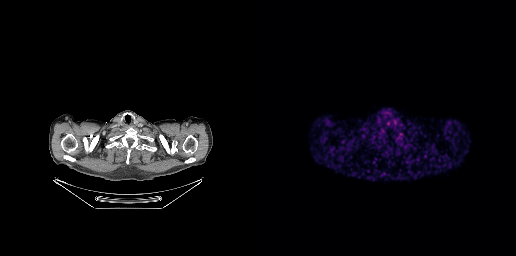
modality: PSMA PET/CT | tracer: 68Ga-PSMA | view: axial | PET matrix: 256×256
Negative for PSMA-avid disease on this slice.